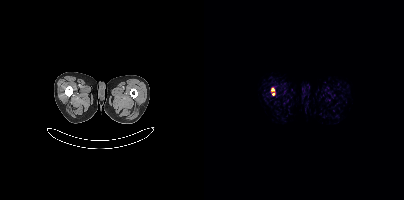
modality: PSMA PET/CT | tracer: 18F-PSMA | view: axial | PET matrix: 200×200
Coordinates are pixels of the whole 404×200 image, on the PET (right) panel. Small PSMA-avid foci (2 to 4 PET voxels across) near (center x, center y): (272, 89); (273, 93).